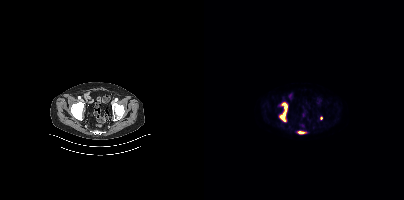
Left: CT. Right: PSMA PET, same axial level, [18F]PSMA-1007 tracer.
Coordinates are pixels of the whole 404×200 image, on the PET (right) panel. PSMA-avid tumor lesion bounding boxes:
| # | x0 | y0 | x1 | y1 |
|---|---|---|---|---|
| 1 | 280 | 103 | 287 | 121 |
| 2 | 298 | 131 | 304 | 133 |
Small PSMA-avid focus (2 to 4 PET voxels across) near (center x, center y): (321, 118).